modality: PSMA PET/CT | tracer: 18F | view: axial
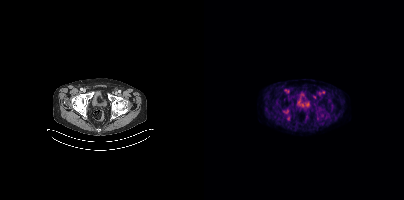
Coordinates are pixels of the whole 404×200 image, on the PET (right) panel. Small PSMA-avid focus (2 to 4 PET voxels across) near (center x, center y): (317, 118).